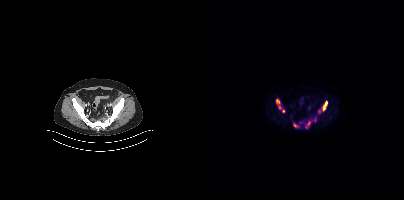
Coordinates are pixels of the whole 404×200 image, on the PET (right) panel. (showing 7 of 9 foci) PSMA-avid tumor lesion bounding boxes (x1, y1, x2, y2): x1=321 y1=100 x2=327 y2=111 / x1=276 y1=99 x2=279 y2=104 / x1=308 y1=120 x2=310 y2=125 / x1=293 y1=123 x2=297 y2=126. Small PSMA-avid foci (2 to 4 PET voxels across) near (center x, center y): (319, 111) / (279, 107) / (283, 111).